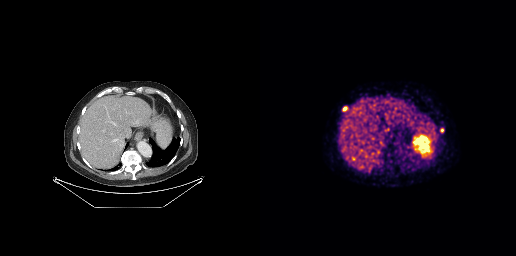
Coordinates are pixels of the whole 516×256 image, on the PET (right) panel. Small PSMA-avid foci (2 to 4 PET voxels across) near (center x, center y): (344, 108) / (442, 130). Left: CT. Right: PSMA PET, same axial level, 68Ga-PSMA tracer. Slice position z = -533 mm. PET matrix 256×256, 2.7 mm in-plane voxel size.